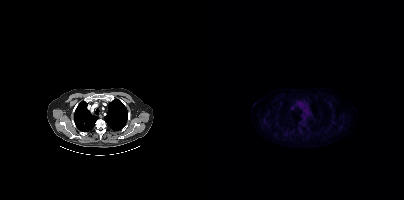
No tumor lesions annotated on this slice.
modality: PSMA PET/CT | tracer: 18F | view: axial | PET matrix: 200×200